Technique: Paired axial CT (left) and PSMA PET (right), 68Ga-PSMA tracer. acquired on Siemens Biograph 64-4R TruePoint. PET matrix 168×168, 4.1 mm in-plane voxel size.
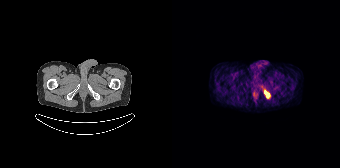
Findings: Coordinates are pixels of the whole 340×168 image, on the PET (right) panel. PSMA-avid tumor lesion bounding box (x1, y1, x2, y2): x1=261 y1=86 x2=270 y2=97.